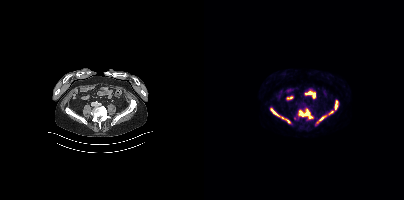
{"modality":"PSMA PET/CT","view":"axial","tracer":"18F-PSMA","image_size":[404,200],"boxes_on":"pet_panel","coord_format":"x0,y0,x1,y1","lesion_bboxes":[[299,109,313,119],[317,111,333,123],[271,108,279,116],[335,100,337,109]],"small_foci_centers":[[287,120],[282,117]]}